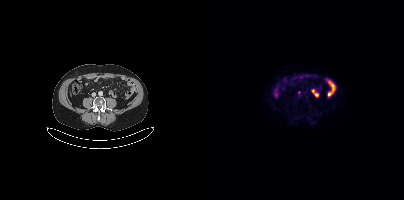
Two-panel axial: CT | PSMA PET, 18F tracer. PET matrix 200×200, 4.1 mm in-plane voxel size.
Coordinates are pixels of the whole 404×200 image, on the PET (right) panel. PSMA-avid tumor lesion bounding boxes:
| # | x0 | y0 | x1 | y1 |
|---|---|---|---|---|
| 1 | 298 | 91 | 300 | 95 |